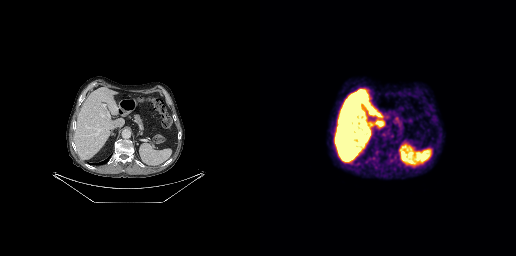
No tumor lesions annotated on this slice.
modality: PSMA PET/CT | tracer: 18F | view: axial | PET matrix: 256×256